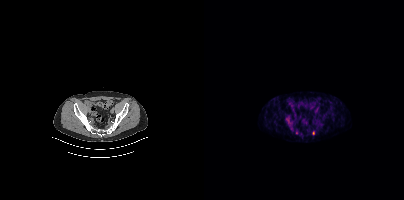
Coordinates are pixels of the whole 404×200 image, on the PET (right) panel. Small PSMA-avid focus (2 to 4 PET voxels across) near (center x, center y): (313, 133). Two-panel axial: CT | PSMA PET, [68Ga]Ga-PSMA-11 tracer. Slice 86 of 409. PET matrix 200×200, 4.1 mm in-plane voxel size.